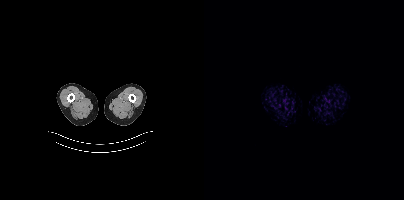
No tumor lesions annotated on this slice.